Facial anatomy redacted by setting a rectangular region of the head to black. Left: CT. Right: PSMA PET, same axial level, [18F]PSMA-1007 tracer. Acquired on Siemens Biograph mCT Flow 20.
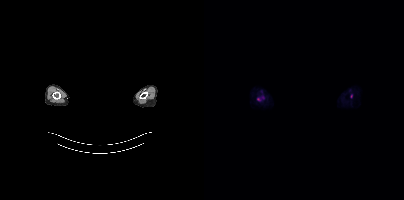
Coordinates are pixels of the whole 404×200 image, on the PET (right) panel. Small PSMA-avid foci (2 to 4 PET voxels across) near (center x, center y): (258, 99) | (351, 96).